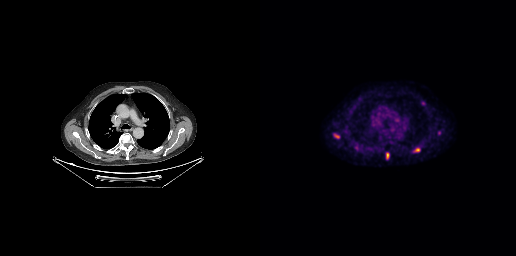
{"image_size":[516,256],"boxes_on":"pet_panel","coord_format":"x0,y0,x1,y1","lesion_bboxes":[[385,152,389,159],[334,134,339,138],[421,101,425,105],[415,148,419,151],[354,145,357,149]],"small_foci_centers":[[439,132]],"modality":"PSMA PET/CT","view":"axial","tracer":"18F-PSMA"}